Paired axial CT (left) and PSMA PET (right), 18F-PSMA tracer. Acquired on GE Discovery 690. Slice position z = -788 mm. PET matrix 256×256, 2.7 mm in-plane voxel size.
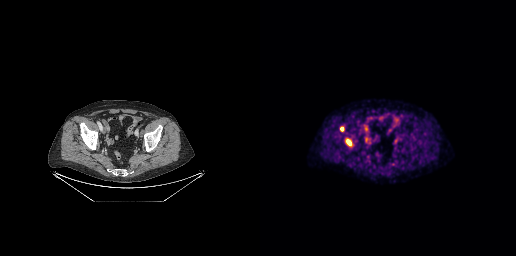
Coordinates are pixels of the whole 516×256 image, on the PET (right) panel. PSMA-avid tumor lesion bounding boxes:
| # | x0 | y0 | x1 | y1 |
|---|---|---|---|---|
| 1 | 345 | 138 | 351 | 145 |